Two-panel axial: CT | PSMA PET, [18F]PSMA-1007 tracer. Slice position z = -891 mm.
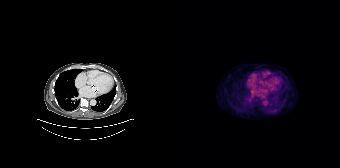
Negative for PSMA-avid disease on this slice.